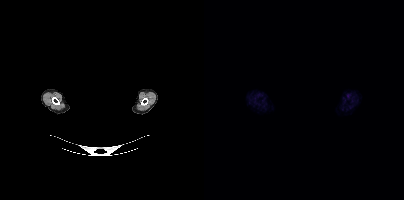
Technique: Two-panel axial: CT | PSMA PET, 18F tracer. PET matrix 200×200, 4.1 mm in-plane voxel size.
Note: The face region was removed for patient privacy by blanking a rectangle over the head.
Findings: Negative for PSMA-avid disease on this slice.